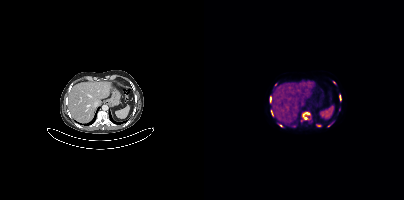
{"modality":"PSMA PET/CT","view":"axial","tracer":"18F","image_size":[404,200],"boxes_on":"pet_panel","coord_format":"x0,y0,x1,y1","partial":true,"lesion_bboxes":[[302,112,311,119],[291,125,296,127],[270,96,271,102],[271,110,273,115],[339,95,340,99]],"small_foci_centers":[[318,125],[281,125],[329,125],[275,84],[339,109]]}